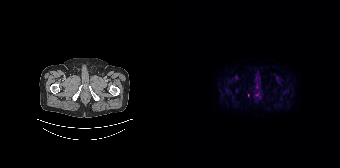
{"image_size":[340,168],"boxes_on":"pet_panel","coord_format":"x0,y0,x1,y1","lesion_bboxes":[],"small_foci_centers":[[248,95]],"modality":"PSMA PET/CT","view":"axial","tracer":"[18F]PSMA-1007"}